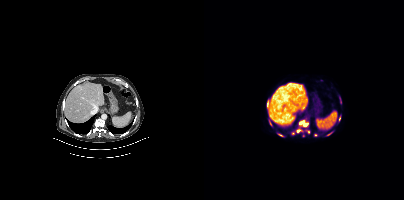
Coordinates are pixels of the whole 404×200 image, on the PET (right) panel. (showing 8 of 10 foci) PSMA-avid tumor lesion bounding boxes (x1, y1, x2, y2): x1=299 y1=121 x2=308 y2=126 | x1=267 y1=100 x2=269 y2=105 | x1=278 y1=134 x2=282 y2=136 | x1=339 y1=116 x2=340 y2=120 | x1=269 y1=120 x2=271 y2=125. Small PSMA-avid foci (2 to 4 PET voxels across) near (center x, center y): (298, 131) | (328, 134) | (315, 134).